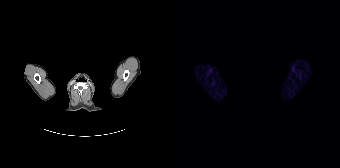
- Two-panel axial: CT | PSMA PET, 68Ga-PSMA tracer
- PET matrix 168×168, 4.1 mm in-plane voxel size
- some pixels were blanked for anonymization
Findings: No PSMA-avid tumor lesions on this slice.